Technique: Two-panel axial: CT | PSMA PET, 18F tracer. slice 262 of 508.
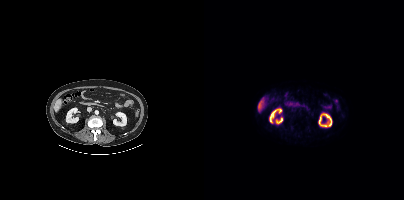
Findings: Negative for PSMA-avid disease on this slice.